modality: PSMA PET/CT | tracer: 18F-PSMA | view: axial | PET matrix: 168×168
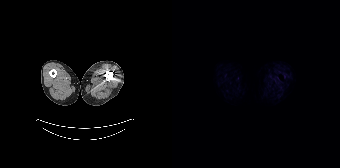
No tumor lesions annotated on this slice.